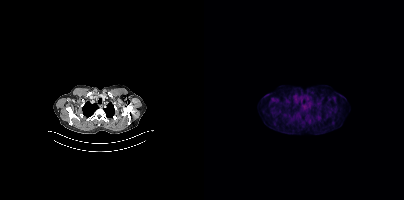
Paired axial CT (left) and PSMA PET (right), [18F]PSMA-1007 tracer. PET matrix 200×200, 4.1 mm in-plane voxel size. No PSMA-avid tumor lesions on this slice.